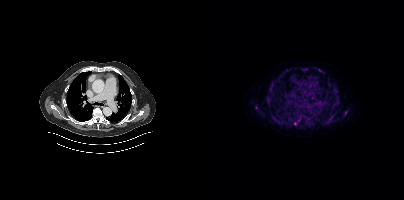
- Left: CT. Right: PSMA PET, same axial level, 18F-PSMA tracer
- acquired on Siemens Biograph mCT Flow 20
- slice 325 of 454
- PET matrix 200×200, 4.1 mm in-plane voxel size
Findings: Coordinates are pixels of the whole 404×200 image, on the PET (right) panel. (showing 8 of 9 foci) PSMA-avid tumor lesion bounding boxes (x0, y0)-(x1, y1): (293, 112)-(307, 125) / (327, 117)-(332, 122) / (270, 81)-(274, 86) / (343, 111)-(347, 115) / (333, 111)-(336, 115). Small PSMA-avid foci (2 to 4 PET voxels across) near (center x, center y): (305, 68) / (337, 97) / (256, 107).